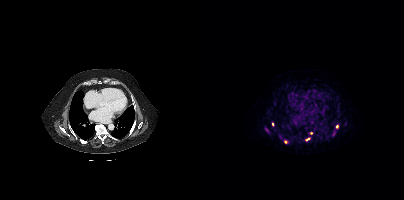
{"modality":"PSMA PET/CT","view":"axial","tracer":"[68Ga]Ga-PSMA-11","image_size":[404,200],"boxes_on":"pet_panel","coord_format":"x0,y0,x1,y1","lesion_bboxes":[],"small_foci_centers":[[285,141],[337,126],[311,133],[307,139],[272,125],[333,134]]}